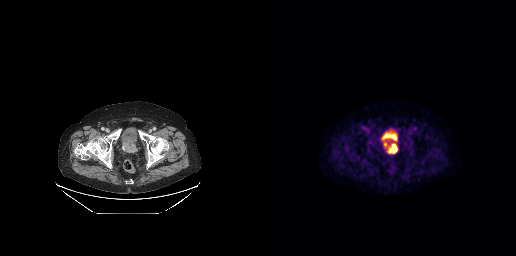
Coordinates are pixels of the whole 516×256 image, on the PET (right) panel. PSMA-avid tumor lesion bounding box (x0,y0,x1,y1): [388,144,397,153].